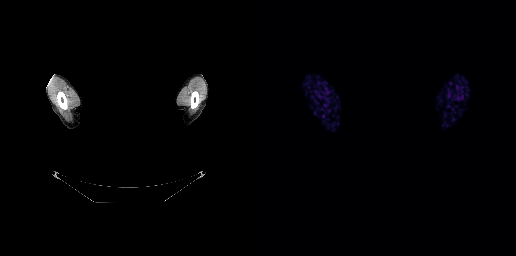
Findings: Negative for PSMA-avid disease on this slice.
- de-identified by setting a box covering the face to black before release
- Paired axial CT (left) and PSMA PET (right), [68Ga]Ga-PSMA-11 tracer
- PET matrix 256×256, 2.7 mm in-plane voxel size